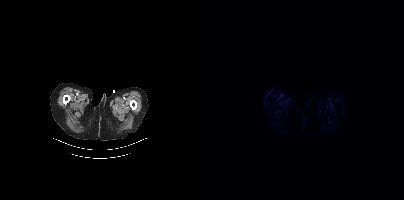
Technique: Left: CT. Right: PSMA PET, same axial level, [18F]PSMA-1007 tracer. slice 14 of 377.
Findings: No tumor lesions annotated on this slice.